Technique: Paired axial CT (left) and PSMA PET (right), 18F tracer. PET matrix 200×200, 4.1 mm in-plane voxel size.
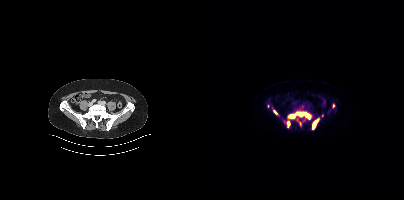
Findings: Coordinates are pixels of the whole 404×200 image, on the PET (right) panel. (showing 6 of 8 foci) PSMA-avid tumor lesion bounding boxes (x0, y0)-(x1, y1): (288, 112)-(310, 119) | (312, 118)-(319, 129) | (287, 121)-(290, 127) | (273, 110)-(277, 114). Small PSMA-avid foci (2 to 4 PET voxels across) near (center x, center y): (333, 106) | (322, 115).